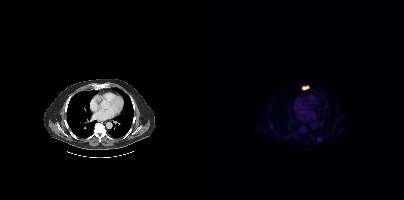
modality: PSMA PET/CT | tracer: 18F-PSMA | view: axial
Coordinates are pixels of the whole 404×200 image, on the PET (right) panel. (showing 2 of 3 foci) PSMA-avid tumor lesion bounding box (x0, y0)-(x1, y1): (302, 86)-(308, 89). Small PSMA-avid focus (2 to 4 PET voxels across) near (center x, center y): (271, 126).